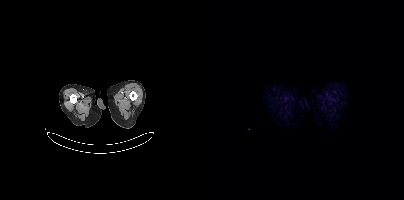
- Left: CT. Right: PSMA PET, same axial level, 18F-PSMA tracer
- PET matrix 200×200, 4.1 mm in-plane voxel size
Findings: No PSMA-avid tumor lesions on this slice.